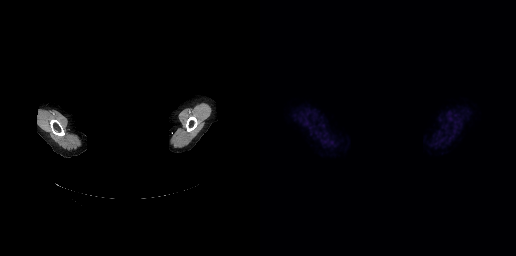
Technique: Two-panel axial: CT | PSMA PET, 18F tracer. slice position z = -39 mm.
Note: Head region blanked for anonymization (face removed).
Findings: Negative for PSMA-avid disease on this slice.